Two-panel axial: CT | PSMA PET, 18F-PSMA tracer. Acquired on GE Discovery 690. PET matrix 256×256, 2.7 mm in-plane voxel size.
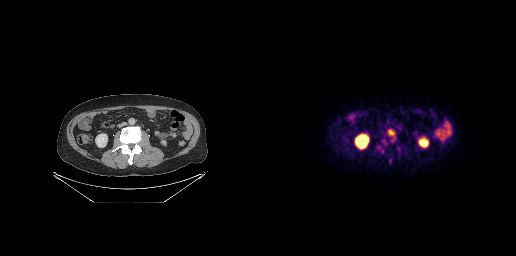
Coordinates are pixels of the whole 516×256 image, on the PET (right) panel. PSMA-avid tumor lesion bounding boxes (partial; 2 more foci not listed):
| # | x0 | y0 | x1 | y1 |
|---|---|---|---|---|
| 1 | 388 | 129 | 394 | 136 |